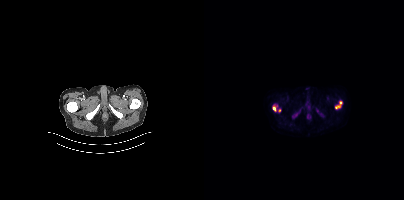
modality: PSMA PET/CT | tracer: 18F | view: axial
Coordinates are pixels of the whole 404×200 image, on the PET (right) panel. PSMA-avid tumor lesion bounding boxes (x1, y1, x2, y2): x1=335 y1=101 x2=342 y2=109; x1=273 y1=104 x2=278 y2=111. Small PSMA-avid foci (2 to 4 PET voxels across) near (center x, center y): (293, 115); (279, 110); (317, 110).